Technique: Paired axial CT (left) and PSMA PET (right), 18F-PSMA tracer. acquired on Siemens Biograph mCT Flow 20. PET matrix 200×200, 4.1 mm in-plane voxel size.
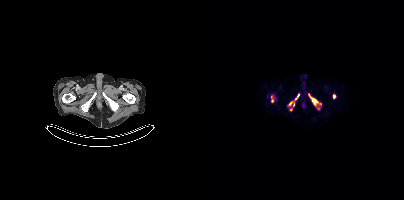
Findings: Coordinates are pixels of the whole 404×200 image, on the PET (right) panel. PSMA-avid tumor lesion bounding boxes (x0, y0)-(x1, y1): (308, 94)-(321, 106); (295, 94)-(299, 99); (289, 101)-(292, 105). Small PSMA-avid foci (2 to 4 PET voxels across) near (center x, center y): (334, 96); (272, 100); (291, 109); (293, 104); (318, 108); (271, 96).